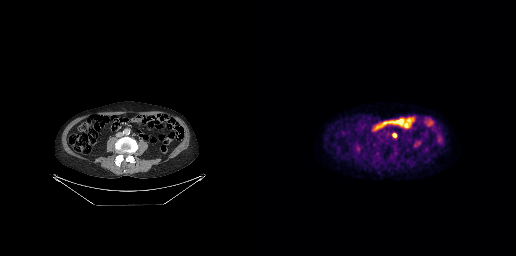
{"image_size":[516,256],"boxes_on":"pet_panel","coord_format":"x0,y0,x1,y1","lesion_bboxes":[[393,133,396,137]],"modality":"PSMA PET/CT","view":"axial","tracer":"[18F]PSMA-1007"}